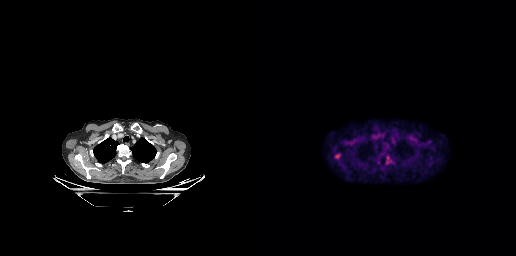
Two-panel axial: CT | PSMA PET, 18F-PSMA tracer. Slice 209 of 263. Coordinates are pixels of the whole 516×256 image, on the PET (right) panel. Small PSMA-avid focus (2 to 4 PET voxels across) near (center x, center y): (338, 156).